Technique: Two-panel axial: CT | PSMA PET, 18F-PSMA tracer. slice 289 of 421.
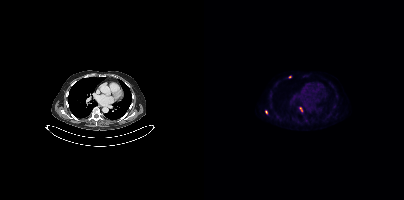
Findings: Coordinates are pixels of the whole 404×200 image, on the PET (right) panel. PSMA-avid tumor lesion bounding box (x0, y0)-(x1, y1): (299, 107)-(302, 111). Small PSMA-avid foci (2 to 4 PET voxels across) near (center x, center y): (290, 76) | (266, 112).